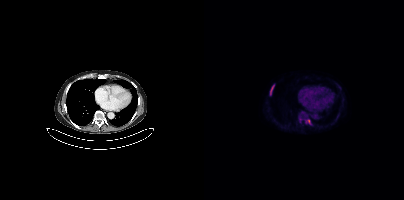
{"modality":"PSMA PET/CT","view":"axial","tracer":"18F","image_size":[404,200],"boxes_on":"pet_panel","coord_format":"x0,y0,x1,y1","lesion_bboxes":[[271,85,274,89]],"small_foci_centers":[[270,92],[308,121]]}